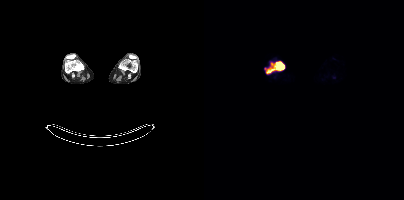
Coordinates are pixels of the whole 404×200 image, on the PET (right) panel. PSMA-avid tumor lesion bounding box (x1, y1, x2, y2): x1=265 y1=62 x2=284 y2=73.